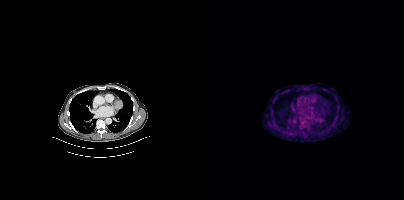
Coordinates are pixels of the whole 404×200 image, on the PET (right) panel. PSMA-avid tumor lesion bounding box (x0, y0)-(x1, y1): (299, 117)-(306, 124).